- Two-panel axial: CT | PSMA PET, 68Ga tracer
- acquired on Siemens Biograph 64-4R TruePoint
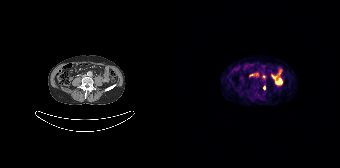
Findings: Coordinates are pixels of the whole 340×168 image, on the PET (right) panel. Small PSMA-avid foci (2 to 4 PET voxels across) near (center x, center y): (263, 76) / (264, 88) / (256, 74).